Technique: Two-panel axial: CT | PSMA PET, 68Ga tracer. slice position z = -1422 mm. PET matrix 168×168, 4.1 mm in-plane voxel size.
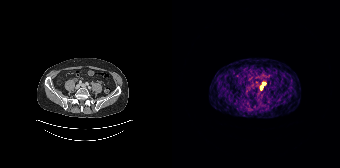
Findings: Coordinates are pixels of the whole 340×168 image, on the PET (right) panel. Small PSMA-avid foci (2 to 4 PET voxels across) near (center x, center y): (264, 83) | (261, 88).